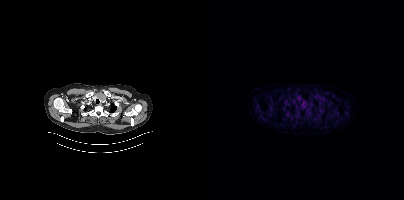
Findings: No tumor lesions annotated on this slice.
- Left: CT. Right: PSMA PET, same axial level, 18F-PSMA tracer
- slice position z = 228 mm